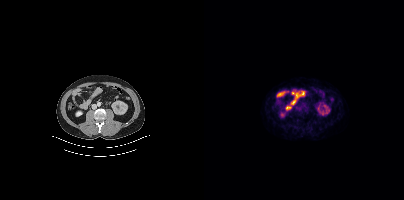
Technique: Two-panel axial: CT | PSMA PET, 18F tracer. slice position z = -688 mm.
Findings: This slice has no annotated PSMA-avid lesion.